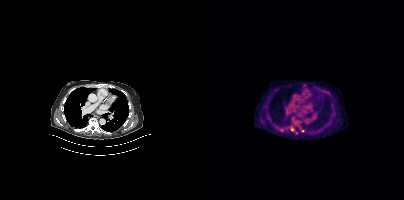
Findings: Coordinates are pixels of the whole 404×200 image, on the PET (right) panel. Small PSMA-avid foci (2 to 4 PET voxels across) near (center x, center y): (291, 128) | (302, 130).
Technique: Left: CT. Right: PSMA PET, same axial level, [18F]PSMA-1007 tracer. slice 262 of 377. PET matrix 200×200, 4.1 mm in-plane voxel size.